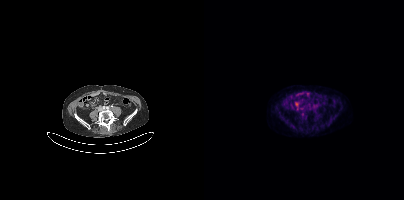
Two-panel axial: CT | PSMA PET, [18F]PSMA-1007 tracer. Acquired on Siemens Biograph mCT Flow 20. Coordinates are pixels of the whole 404×200 image, on the PET (right) panel. Small PSMA-avid focus (2 to 4 PET voxels across) near (center x, center y): (314, 106).